Left: CT. Right: PSMA PET, same axial level, [68Ga]Ga-PSMA-11 tracer.
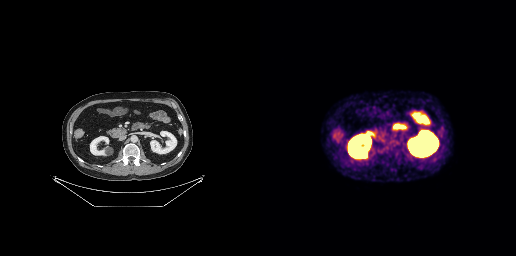
Negative for PSMA-avid disease on this slice.